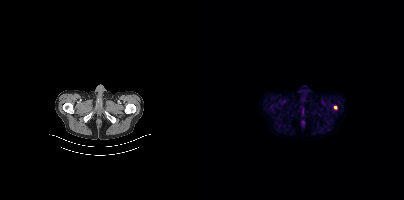
Two-panel axial: CT | PSMA PET, [18F]PSMA-1007 tracer. Acquired on Siemens Biograph mCT Flow 20. Slice 35 of 405. PET matrix 200×200, 4.1 mm in-plane voxel size. Coordinates are pixels of the whole 404×200 image, on the PET (right) panel. Small PSMA-avid focus (2 to 4 PET voxels across) near (center x, center y): (335, 107).